modality: PSMA PET/CT | tracer: 18F | view: axial
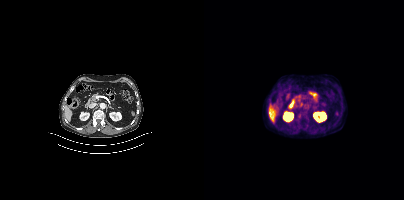
This slice has no annotated PSMA-avid lesion.